- Left: CT. Right: PSMA PET, same axial level, [18F]PSMA-1007 tracer
- slice 225 of 421
- PET matrix 200×200, 4.1 mm in-plane voxel size
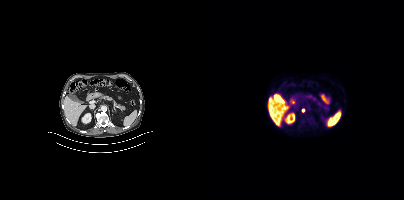
Findings: Coordinates are pixels of the whole 404×200 image, on the PET (right) panel. Small PSMA-avid focus (2 to 4 PET voxels across) near (center x, center y): (303, 110).